Left: CT. Right: PSMA PET, same axial level, 18F tracer. Slice position z = -178 mm.
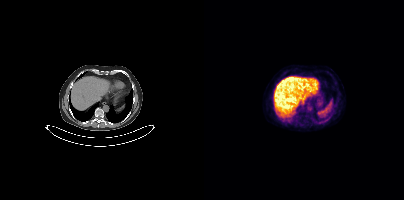
This slice has no annotated PSMA-avid lesion.